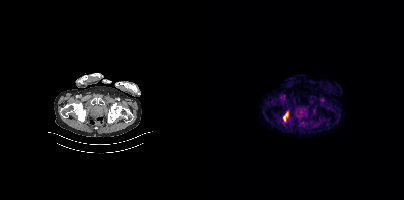
Coordinates are pixels of the whole 404×200 image, on the PET (right) panel. PSMA-avid tumor lesion bounding box (x0,y0,x1,y1): [283,112,288,121].